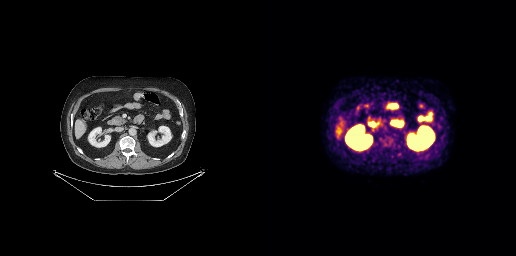
Left: CT. Right: PSMA PET, same axial level, [68Ga]Ga-PSMA-11 tracer. PET matrix 256×256, 2.7 mm in-plane voxel size. Negative for PSMA-avid disease on this slice.